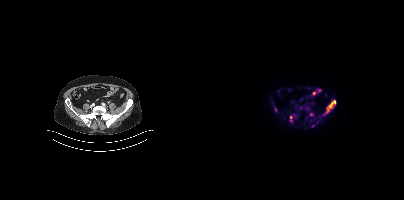
{"image_size":[404,200],"boxes_on":"pet_panel","coord_format":"x0,y0,x1,y1","partial":true,"lesion_bboxes":[[326,100,336,112]],"small_foci_centers":[[311,114],[275,109],[290,117],[313,126]],"modality":"PSMA PET/CT","view":"axial","tracer":"18F-PSMA"}